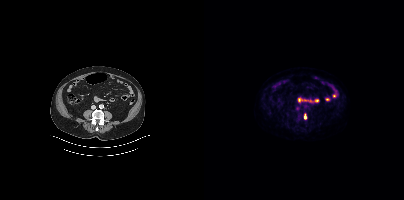
{"modality":"PSMA PET/CT","view":"axial","tracer":"18F","image_size":[404,200],"boxes_on":"pet_panel","coord_format":"x0,y0,x1,y1","lesion_bboxes":[[304,114,306,119]]}